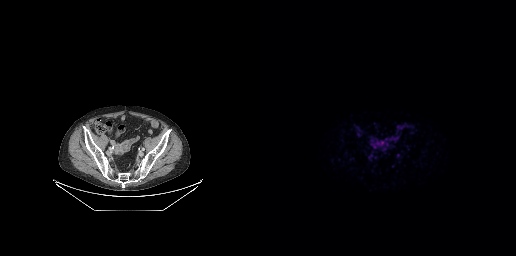
No tumor lesions annotated on this slice.